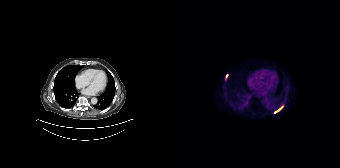
Coordinates are pixels of the whole 340×168 image, on the PET (right) panel. PSMA-avid tumor lesion bounding box (x0, y0)-(x1, y1): (274, 106)-(283, 113). Small PSMA-avid focus (2 to 4 PET voxels across) near (center x, center y): (227, 75).